modality: PSMA PET/CT | tracer: 18F | view: axial | PET matrix: 200×200
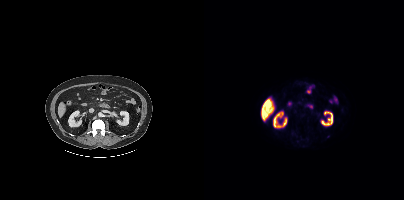
No tumor lesions annotated on this slice.